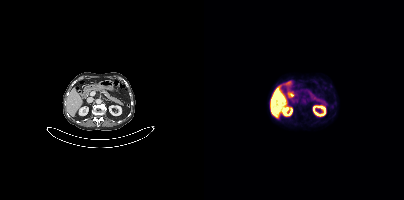
{"image_size":[404,200],"boxes_on":"pet_panel","coord_format":"x0,y0,x1,y1","lesion_bboxes":[],"small_foci_centers":[[308,100]],"modality":"PSMA PET/CT","view":"axial","tracer":"18F-PSMA"}